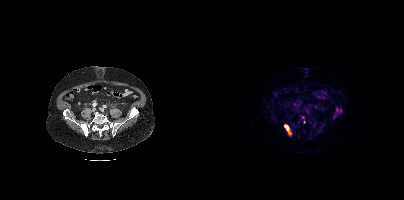
Technique: Left: CT. Right: PSMA PET, same axial level, 68Ga-PSMA tracer. acquired on Siemens Biograph mCT Flow 20. slice position z = 427 mm. PET matrix 200×200, 4.1 mm in-plane voxel size.
Findings: Coordinates are pixels of the whole 404×200 image, on the PET (right) panel. (showing 3 of 6 foci) PSMA-avid tumor lesion bounding box (x0,y0,x1,y1): [284,124,291,134]. Small PSMA-avid foci (2 to 4 PET voxels across) near (center x, center y): (337, 109), (340, 110).